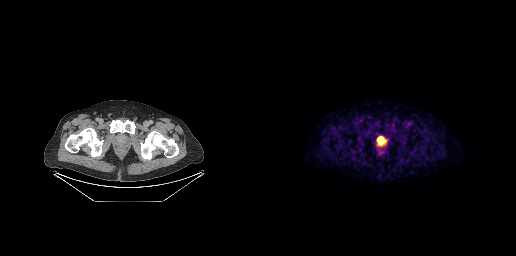
Coordinates are pixels of the whole 516×256 image, on the PET (right) panel. PSMA-avid tumor lesion bounding box (x0, y0)-(x1, y1): (377, 137)-(384, 144).